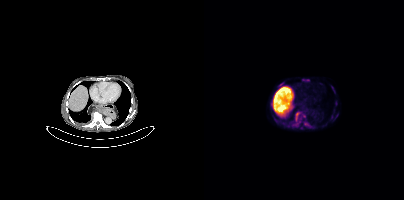
Coordinates are pixels of the whole 404×200 image, on the PET (right) panel. (showing 4 of 5 foci) PSMA-avid tumor lesion bounding box (x0, y0)-(x1, y1): (295, 112)-(300, 121). Small PSMA-avid foci (2 to 4 PET voxels across) near (center x, center y): (304, 116) | (306, 124) | (296, 124).
modality: PSMA PET/CT | tracer: 18F-PSMA | view: axial | PET matrix: 200×200